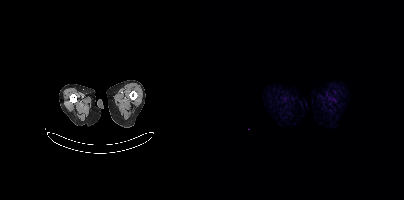
Technique: Paired axial CT (left) and PSMA PET (right), 18F-PSMA tracer. acquired on Siemens Biograph mCT Flow 20. slice 10 of 425. PET matrix 200×200, 4.1 mm in-plane voxel size.
Findings: Negative for PSMA-avid disease on this slice.